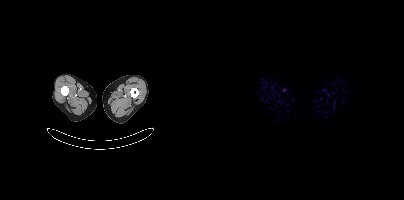
This slice has no annotated PSMA-avid lesion.